Left: CT. Right: PSMA PET, same axial level, 18F tracer.
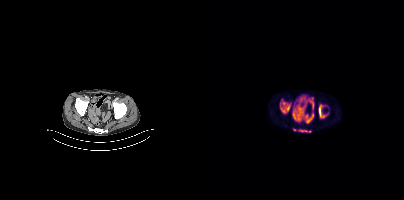
Coordinates are pixels of the whole 404×200 image, on the PET (right) panel. PSMA-avid tumor lesion bounding boxes (partial; 1 more focus not listed):
| # | x0 | y0 | x1 | y1 |
|---|---|---|---|---|
| 1 | 280 | 99 | 290 | 113 |
| 2 | 319 | 104 | 325 | 117 |
| 3 | 298 | 129 | 307 | 131 |
Small PSMA-avid foci (2 to 4 PET voxels across) near (center x, center y): (294, 129); (309, 131).